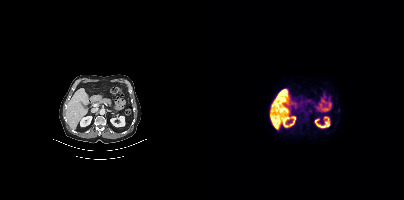
Technique: Paired axial CT (left) and PSMA PET (right), 18F-PSMA tracer. slice 208 of 405. PET matrix 200×200, 4.1 mm in-plane voxel size.
Findings: No tumor lesions annotated on this slice.